Two-panel axial: CT | PSMA PET, [18F]PSMA-1007 tracer.
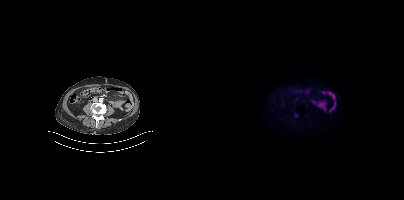
Coordinates are pixels of the whole 404×200 image, on the PET (right) panel. Small PSMA-avid focus (2 to 4 PET voxels across) near (center x, center y): (296, 115).